- Paired axial CT (left) and PSMA PET (right), 18F tracer
- slice position z = -740 mm
- PET matrix 200×200, 4.1 mm in-plane voxel size
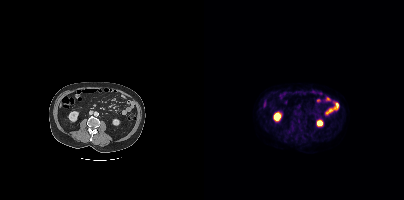
Findings: Negative for PSMA-avid disease on this slice.